Technique: Left: CT. Right: PSMA PET, same axial level, 68Ga tracer.
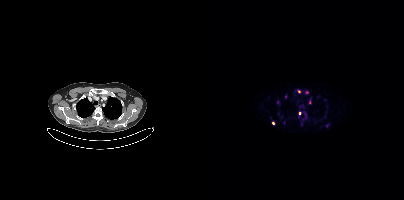
Findings: Coordinates are pixels of the whole 404×200 image, on the PET (right) panel. (showing 4 of 6 foci) Small PSMA-avid foci (2 to 4 PET voxels across) near (center x, center y): (307, 91) | (285, 96) | (299, 113) | (298, 91).